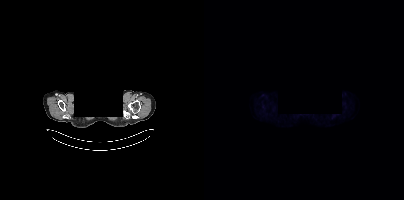
{"image_size":[404,200],"boxes_on":"pet_panel","coord_format":"x0,y0,x1,y1","psma_avid_lesions":false,"modality":"PSMA PET/CT","view":"axial","tracer":"18F","redaction":"facial region redacted"}